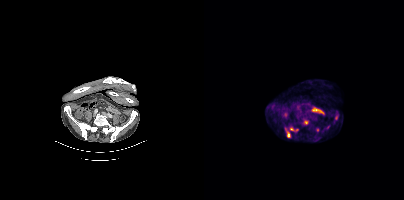
Left: CT. Right: PSMA PET, same axial level, [18F]PSMA-1007 tracer. PET matrix 200×200, 4.1 mm in-plane voxel size.
Coordinates are pixels of the whole 404×200 image, on the PET (right) panel. PSMA-avid tumor lesion bounding boxes (partial; 1 more focus not listed):
| # | x0 | y0 | x1 | y1 |
|---|---|---|---|---|
| 1 | 285 | 128 | 290 | 137 |
| 2 | 290 | 128 | 298 | 131 |
| 3 | 303 | 121 | 308 | 124 |
Small PSMA-avid foci (2 to 4 PET voxels across) near (center x, center y): (336, 117); (327, 127); (317, 130).